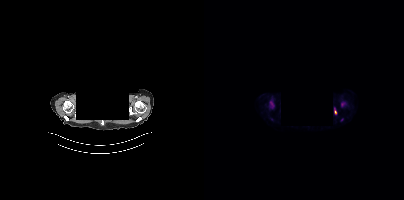
deidentification: facial region redacted | modality: PSMA PET/CT | tracer: [18F]PSMA-1007 | view: axial | PET matrix: 200×200
Coordinates are pixels of the whole 404×200 image, on the PET (right) panel. (showing 2 of 3 foci) PSMA-avid tumor lesion bounding box (x1, y1, x2, y2): x1=334 y1=107 x2=336 y2=113. Small PSMA-avid focus (2 to 4 PET voxels across) near (center x, center y): (341, 119).